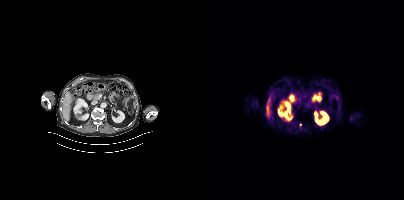
Only PSMA-avid lesion pieces thinner than 2 PET voxels on this slice (not listed).